Two-panel axial: CT | PSMA PET, [18F]PSMA-1007 tracer.
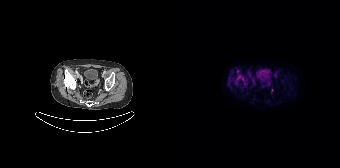
Coordinates are pixels of the whole 340×168 image, on the PET (right) panel. PSMA-avid tumor lesion bounding boxes:
| # | x0 | y0 | x1 | y1 |
|---|---|---|---|---|
| 1 | 271 | 88 | 273 | 92 |